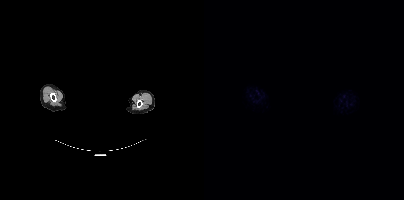
{"modality":"PSMA PET/CT","view":"axial","tracer":"18F-PSMA","image_size":[404,200],"boxes_on":"pet_panel","coord_format":"x0,y0,x1,y1","psma_avid_lesions":false,"redaction":"facial region redacted"}